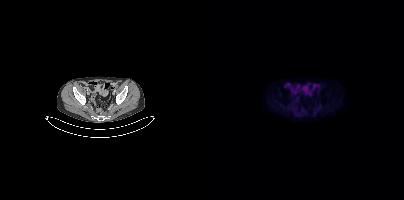
Two-panel axial: CT | PSMA PET, 18F-PSMA tracer. Negative for PSMA-avid disease on this slice.